Left: CT. Right: PSMA PET, same axial level, 18F-PSMA tracer. Acquired on Siemens Biograph mCT Flow 20. Slice 256 of 405.
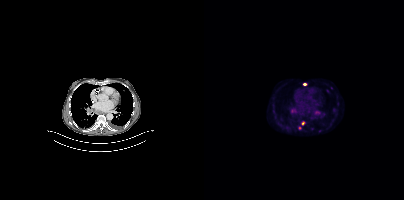
Coordinates are pixels of the whole 404×200 image, on the PET (right) panel. PSMA-avid tumor lesion bounding boxes (partial; 1 more focus not listed):
| # | x0 | y0 | x1 | y1 |
|---|---|---|---|---|
| 1 | 314 | 110 | 320 | 115 |
| 2 | 291 | 110 | 295 | 112 |
Small PSMA-avid foci (2 to 4 PET voxels across) near (center x, center y): (304, 84); (303, 123); (300, 128); (312, 128); (320, 131); (327, 90).